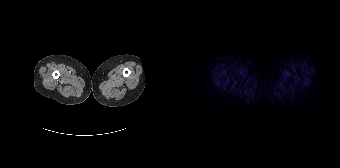
No PSMA-avid tumor lesions on this slice.